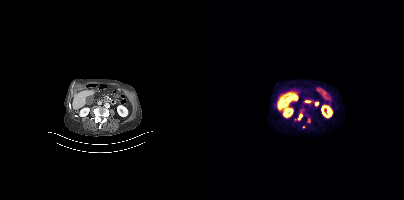
modality: PSMA PET/CT | tracer: [18F]PSMA-1007 | view: axial | PET matrix: 200×200
Coordinates are pixels of the whole 404×200 image, on the PET (right) panel. PSMA-avid tumor lesion bounding boxes (x0,y0,x1,y1): [297,109,304,120]; [308,118,310,122]. Small PSMA-avid focus (2 to 4 PET voxels across) near (center x, center y): (303, 126).